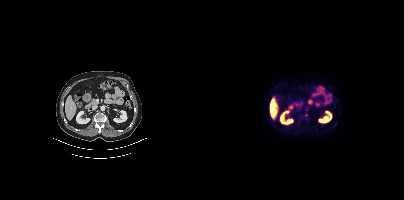
- Paired axial CT (left) and PSMA PET (right), 18F-PSMA tracer
- PET matrix 200×200, 4.1 mm in-plane voxel size
Findings: No tumor lesions annotated on this slice.